Left: CT. Right: PSMA PET, same axial level, 68Ga tracer. Acquired on GE Discovery 690. Slice 219 of 263.
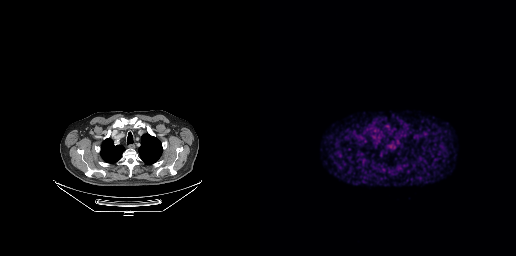
Negative for PSMA-avid disease on this slice.